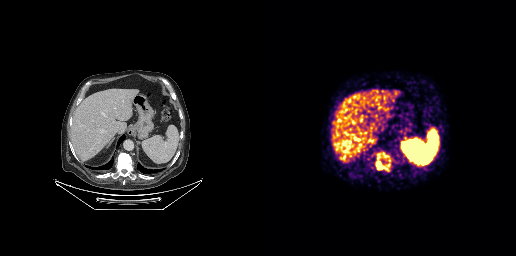
{"modality":"PSMA PET/CT","view":"axial","tracer":"[68Ga]Ga-PSMA-11","image_size":[516,256],"boxes_on":"pet_panel","coord_format":"x0,y0,x1,y1","lesion_bboxes":[[376,152,390,171]],"small_foci_centers":[[389,160]]}